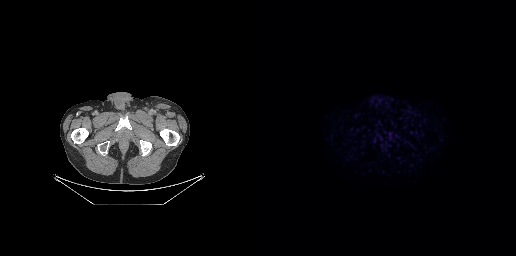
Negative for PSMA-avid disease on this slice.